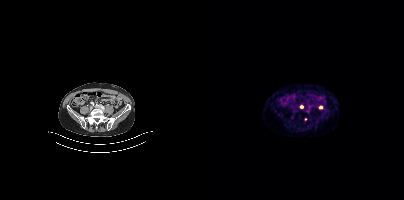
Technique: Left: CT. Right: PSMA PET, same axial level, 68Ga-PSMA tracer. PET matrix 200×200, 4.1 mm in-plane voxel size.
Findings: Coordinates are pixels of the whole 404×200 image, on the PET (right) panel. Small PSMA-avid foci (2 to 4 PET voxels across) near (center x, center y): (301, 106) / (320, 107) / (305, 119).